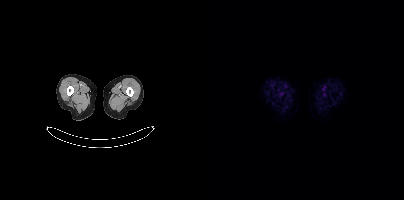
Paired axial CT (left) and PSMA PET (right), 18F tracer. Slice position z = -392 mm. No PSMA-avid tumor lesions on this slice.